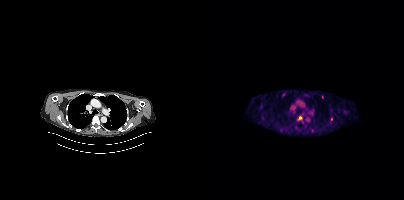
- Two-panel axial: CT | PSMA PET, [18F]PSMA-1007 tracer
- acquired on Siemens Biograph mCT Flow 20
- slice position z = -469 mm
Findings: Coordinates are pixels of the whole 404×200 image, on the PET (right) panel. (showing 4 of 5 foci) PSMA-avid tumor lesion bounding box (x0, y0)-(x1, y1): (297, 116)-(302, 120). Small PSMA-avid foci (2 to 4 PET voxels across) near (center x, center y): (283, 94) / (331, 119) / (322, 97).